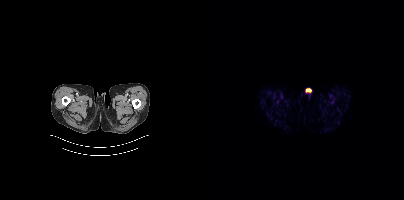
No tumor lesions annotated on this slice. Paired axial CT (left) and PSMA PET (right), 18F tracer.